Technique: Two-panel axial: CT | PSMA PET, 18F tracer. acquired on Siemens Biograph mCT Flow 20. PET matrix 200×200, 4.1 mm in-plane voxel size.
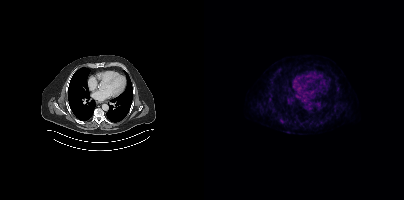
Findings: Coordinates are pixels of the whole 404×200 image, on the PET (right) panel. PSMA-avid tumor lesion bounding box (x0,y0,x1,y1): [279,119,283,123]. Small PSMA-avid focus (2 to 4 PET voxels across) near (center x, center y): (270, 99).